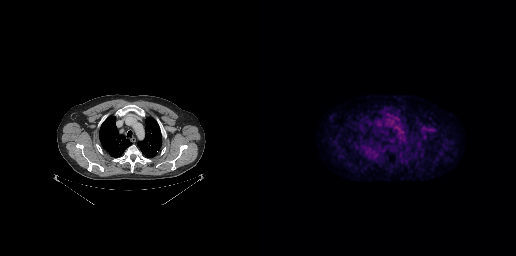
This slice has no annotated PSMA-avid lesion.